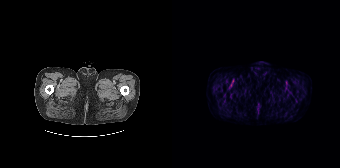
modality: PSMA PET/CT | tracer: [18F]PSMA-1007 | view: axial | PET matrix: 168×168
Negative for PSMA-avid disease on this slice.